de-identification: head region blacked out before release | modality: PSMA PET/CT | tracer: 18F-PSMA | view: axial
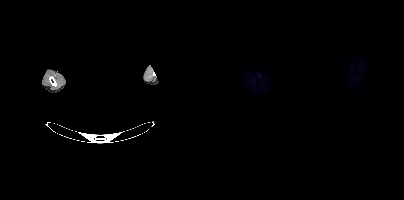
No tumor lesions annotated on this slice.